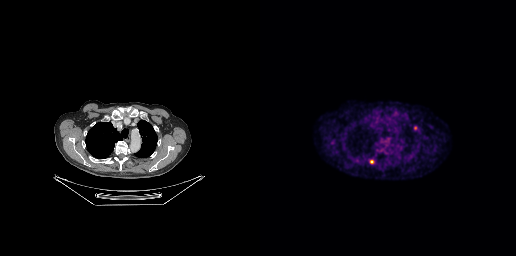
Coordinates are pixels of the whole 516×256 image, on the PET (right) panel. PSMA-avid tumor lesion bounding box (x1, y1, x2, y2): x1=369 y1=159 x2=374 y2=164. Small PSMA-avid focus (2 to 4 PET voxels across) near (center x, center y): (415, 127).